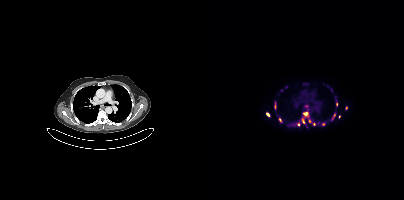
{"modality":"PSMA PET/CT","view":"axial","tracer":"[18F]PSMA-1007","image_size":[404,200],"boxes_on":"pet_panel","coord_format":"x0,y0,x1,y1","partial":true,"lesion_bboxes":[[303,112,308,115],[302,119,305,124],[336,101,338,106],[332,113,335,119],[279,118,281,122]],"small_foci_centers":[[305,106],[346,107],[267,114],[323,124],[310,120],[339,116],[298,124]]}